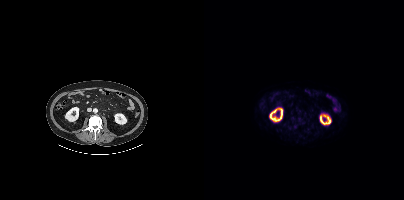
Technique: Paired axial CT (left) and PSMA PET (right), 18F tracer. slice 250 of 508. PET matrix 200×200, 4.1 mm in-plane voxel size.
Findings: No PSMA-avid tumor lesions on this slice.